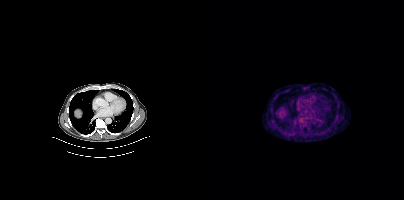
{"image_size":[404,200],"boxes_on":"pet_panel","coord_format":"x0,y0,x1,y1","lesion_bboxes":[[299,117,306,124]],"modality":"PSMA PET/CT","view":"axial","tracer":"[18F]PSMA-1007"}